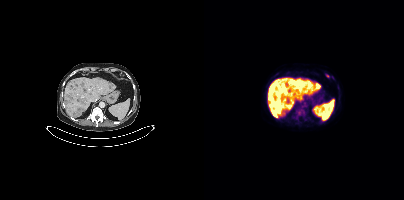
Coordinates are pixels of the whole 404×200 image, on the PET (right) panel. PSMA-avid tumor lesion bounding boxes (x0,y0,x1,y1): [272,108,279,116] [268,89,273,94] [296,108,300,114]. Small PSMA-avid focus (2 to 4 PET voxels across) near (center x, center y): (327, 75).